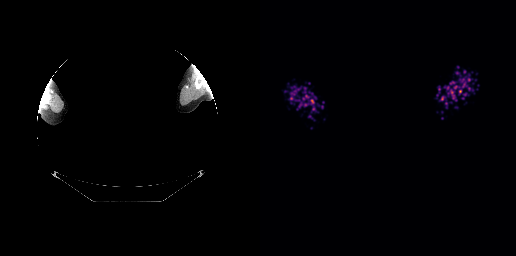
Left: CT. Right: PSMA PET, same axial level, 18F-PSMA tracer. Slice position z = -164 mm. PET matrix 256×256, 2.7 mm in-plane voxel size. The head region is masked for de-identification. No PSMA-avid tumor lesions on this slice.